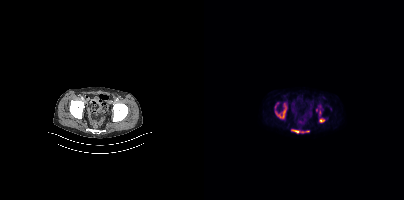
Coordinates are pixels of the whole 404×200 image, on the PET (right) panel. (showing 4 of 7 foci) PSMA-avid tumor lesion bounding boxes (x0,y0,x1,y1): [275,103,286,118]; [291,129,304,133]; [319,119,324,122]. Small PSMA-avid focus (2 to 4 PET voxels across) near (center x, center y): (307, 131).
modality: PSMA PET/CT | tracer: 18F-PSMA | view: axial